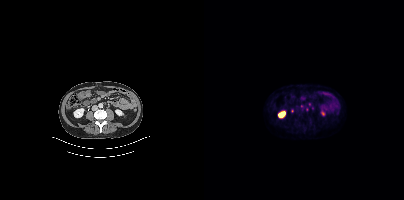
Two-panel axial: CT | PSMA PET, [18F]PSMA-1007 tracer. Acquired on Siemens Biograph mCT Flow 20. Only PSMA-avid lesion pieces thinner than 2 PET voxels on this slice (not listed).